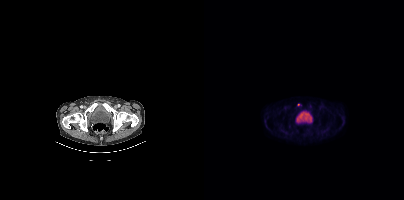
Technique: Paired axial CT (left) and PSMA PET (right), [18F]PSMA-1007 tracer. slice 64 of 435. PET matrix 200×200, 4.1 mm in-plane voxel size.
Findings: Coordinates are pixels of the whole 404×200 image, on the PET (right) panel. Small PSMA-avid focus (2 to 4 PET voxels across) near (center x, center y): (298, 104).